Left: CT. Right: PSMA PET, same axial level, 18F tracer. Slice 146 of 263.
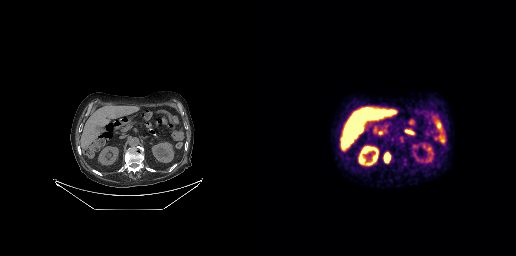
Coordinates are pixels of the whole 516×256 image, on the PET (right) panel. PSMA-avid tumor lesion bounding box (x0, y0)-(x1, y1): (384, 152)-(391, 163).